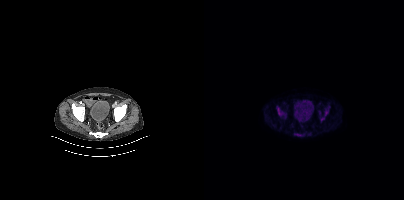
Coordinates are pixels of the whole 404×200 image, on the PET (right) panel. PSMA-avid tumor lesion bounding boxes (x0,y0,x1,y1): [320,108,328,121]; [277,106,284,115]; [294,133,302,135]. Small PSMA-avid focus (2 to 4 PET voxels across) near (center x, center y): (319, 112).
modality: PSMA PET/CT | tracer: 18F-PSMA | view: axial